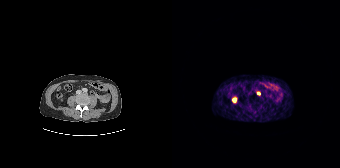
Coordinates are pixels of the whole 340×168 image, on the PET (right) panel. Small PSMA-avid focus (2 to 4 PET voxels across) near (center x, center y): (258, 93).